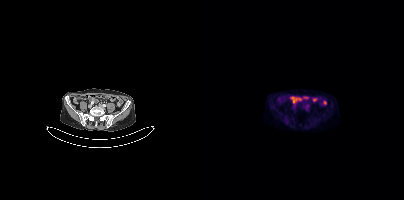
Two-panel axial: CT | PSMA PET, [18F]PSMA-1007 tracer. Acquired on Siemens Biograph mCT Flow 20. Slice 121 of 397. This slice has no annotated PSMA-avid lesion.